modality: PSMA PET/CT | tracer: 18F | view: axial
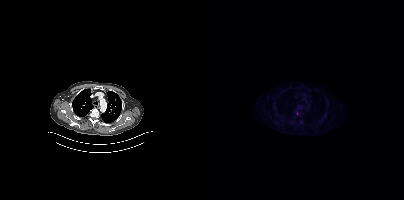
Coordinates are pixels of the whole 404×200 image, on the PET (right) panel. Small PSMA-avid focus (2 to 4 PET voxels across) near (center x, center y): (297, 113).